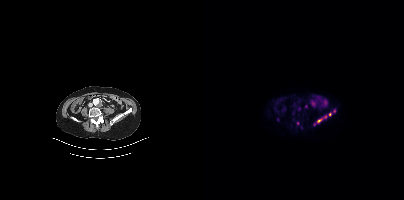
Coordinates are pixels of the whole 404×200 image, on the PET (right) panel. (showing 6 of 8 foci) Small PSMA-avid foci (2 to 4 PET voxels across) near (center x, center y): (334, 110) (297, 123) (329, 114) (320, 120) (325, 116) (317, 121).